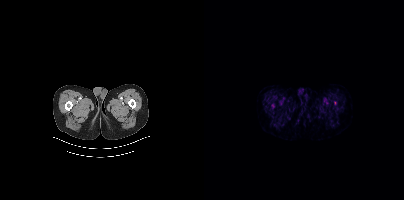
- Left: CT. Right: PSMA PET, same axial level, 18F-PSMA tracer
- acquired on Siemens Biograph mCT Flow 20
- PET matrix 200×200, 4.1 mm in-plane voxel size
Findings: No tumor lesions annotated on this slice.